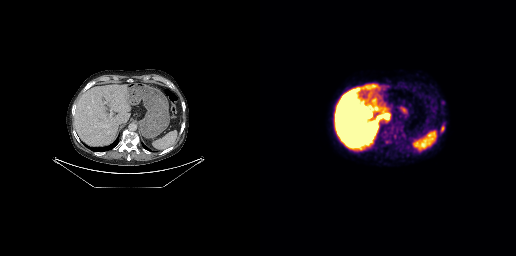
{"modality":"PSMA PET/CT","view":"axial","tracer":"18F","image_size":[516,256],"boxes_on":"pet_panel","coord_format":"x0,y0,x1,y1","partial":true,"lesion_bboxes":[[440,125,444,132]],"small_foci_centers":[[442,102]]}